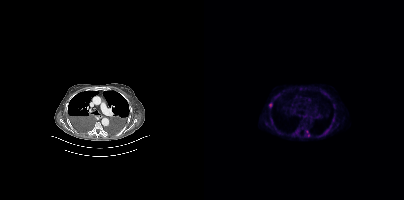
Coordinates are pixels of the whole 404×200 image, on the PET (right) panel. (showing 5 of 7 foci) PSMA-avid tumor lesion bounding boxes (x0, y0)-(x1, y1): (294, 129)-(299, 133); (269, 103)-(272, 107); (323, 130)-(327, 134). Small PSMA-avid foci (2 to 4 PET voxels across) near (center x, center y): (307, 131); (308, 135).